modality: PSMA PET/CT | tracer: 18F-PSMA | view: axial | PET matrix: 200×200
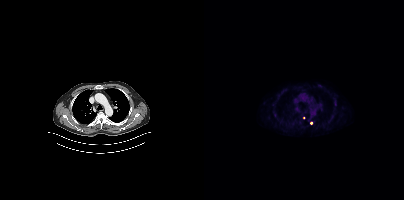
Only PSMA-avid lesion pieces thinner than 2 PET voxels on this slice (not listed).